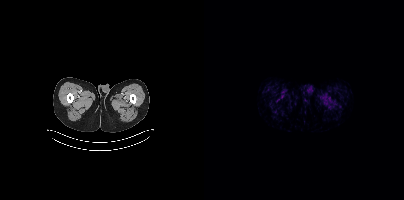
{"modality":"PSMA PET/CT","view":"axial","tracer":"68Ga","image_size":[404,200],"boxes_on":"pet_panel","coord_format":"x0,y0,x1,y1","psma_avid_lesions":false}